Left: CT. Right: PSMA PET, same axial level, 18F-PSMA tracer. Slice position z = -813 mm. PET matrix 200×200, 4.1 mm in-plane voxel size.
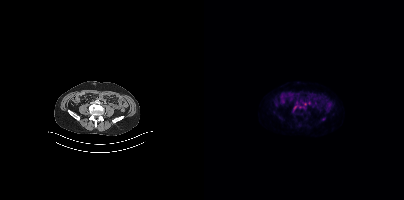
Only PSMA-avid lesion pieces thinner than 2 PET voxels on this slice (not listed).